- Left: CT. Right: PSMA PET, same axial level, 68Ga tracer
- slice 45 of 165
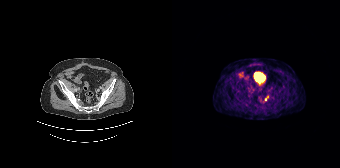
Findings: Coordinates are pixels of the whole 340×168 image, on the PET (right) panel. Small PSMA-avid focus (2 to 4 PET voxels across) near (center x, center y): (265, 99).